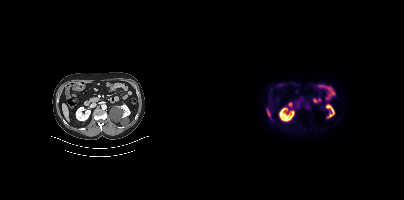
No PSMA-avid tumor lesions on this slice. Paired axial CT (left) and PSMA PET (right), 18F-PSMA tracer. PET matrix 200×200, 4.1 mm in-plane voxel size.